An anonymization step blacked out a rectangle over the head in this scan.
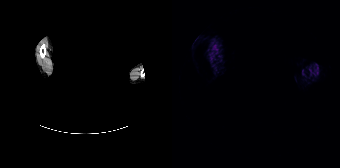
No tumor lesions annotated on this slice.